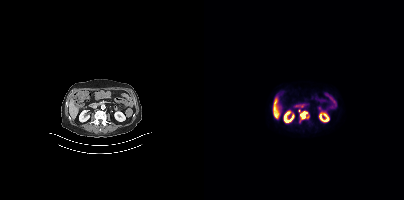
Left: CT. Right: PSMA PET, same axial level, [18F]PSMA-1007 tracer. Slice 165 of 403. PET matrix 200×200, 4.1 mm in-plane voxel size. Coordinates are pixels of the whole 404×200 image, on the PET (right) panel. (showing 1 of 3 foci) PSMA-avid tumor lesion bounding box (x0,y0,x1,y1): [300,111,307,119].